- Left: CT. Right: PSMA PET, same axial level, 18F-PSMA tracer
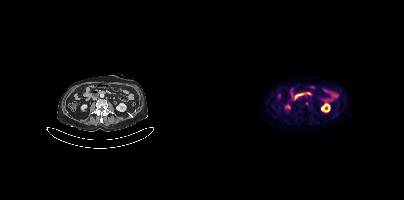
Findings: Only PSMA-avid lesion pieces thinner than 2 PET voxels on this slice (not listed).